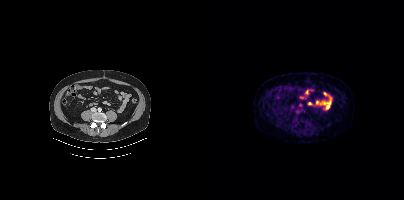
No PSMA-avid tumor lesions on this slice.